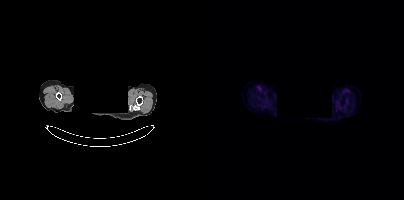
deidentification: head region blacked out before release | modality: PSMA PET/CT | tracer: 18F-PSMA | view: axial
This slice has no annotated PSMA-avid lesion.